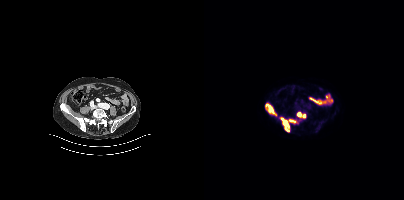
Technique: Two-panel axial: CT | PSMA PET, 18F tracer. PET matrix 200×200, 4.1 mm in-plane voxel size.
Findings: Coordinates are pixels of the whole 404×200 image, on the PET (right) panel. PSMA-avid tumor lesion bounding boxes (x0,y0,x1,y1): [280,117,298,131]; [265,103,276,115]; [297,112,305,117].